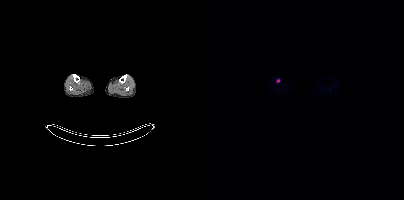
Paired axial CT (left) and PSMA PET (right), 18F tracer. Acquired on Siemens Biograph mCT Flow 20. Slice position z = -1607 mm. Coordinates are pixels of the whole 404×200 image, on the PET (right) panel. Small PSMA-avid focus (2 to 4 PET voxels across) near (center x, center y): (278, 80).